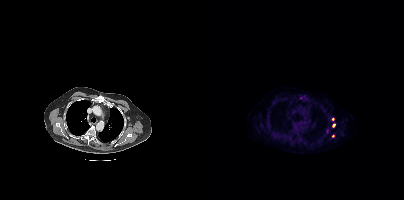
Findings: Coordinates are pixels of the whole 404×200 image, on the PET (right) panel. (showing 2 of 3 foci) Small PSMA-avid foci (2 to 4 PET voxels across) near (center x, center y): (333, 125) / (327, 130).
Technique: Paired axial CT (left) and PSMA PET (right), 18F-PSMA tracer. slice 318 of 431.